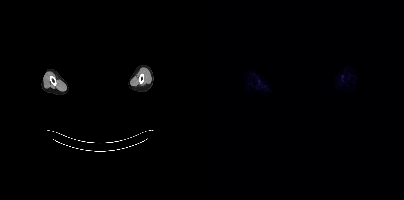
{"modality":"PSMA PET/CT","view":"axial","tracer":"18F-PSMA","image_size":[404,200],"boxes_on":"pet_panel","coord_format":"x0,y0,x1,y1","redaction":"face masked with black rectangle","psma_avid_lesions":false}